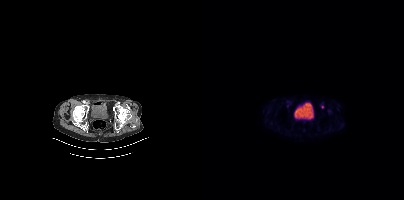
Findings: Only PSMA-avid lesion pieces thinner than 2 PET voxels on this slice (not listed).
- Paired axial CT (left) and PSMA PET (right), [68Ga]Ga-PSMA-11 tracer
- acquired on Siemens Biograph mCT Flow 20
- slice position z = -1526 mm
- PET matrix 200×200, 4.1 mm in-plane voxel size